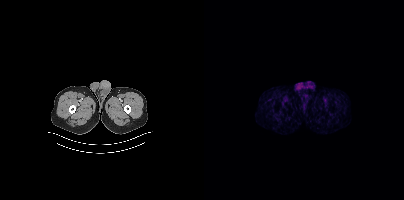
No tumor lesions annotated on this slice.
modality: PSMA PET/CT | tracer: 68Ga | view: axial